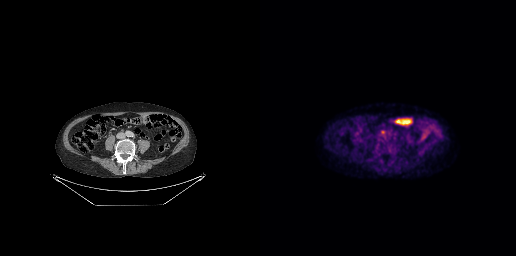
modality: PSMA PET/CT | tracer: 18F | view: axial | PET matrix: 256×256
Coordinates are pixels of the whole 516×256 image, on the PET (right) panel. Small PSMA-avid focus (2 to 4 PET voxels across) near (center x, center y): (382, 132).